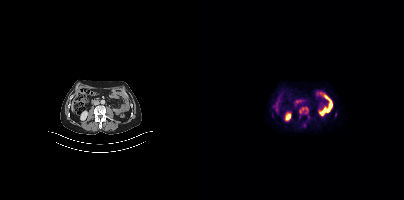
modality: PSMA PET/CT | tracer: 18F | view: axial | PET matrix: 200×200
Coordinates are pixels of the whole 404×200 image, on the PET (right) panel. PSMA-avid tumor lesion bounding box (x0, y0)-(x1, y1): (299, 107)-(308, 113).